Two-panel axial: CT | PSMA PET, 18F-PSMA tracer. PET matrix 200×200, 4.1 mm in-plane voxel size.
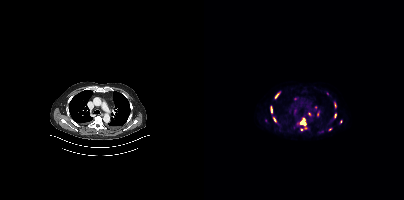
Coordinates are pixels of the whole 404×200 image, on the PET (right) panel. (showing 11 of 12 foci) PSMA-avid tumor lesion bounding boxes (x0, y0)-(x1, y1): (297, 117)-(307, 130) | (334, 101)-(336, 108) | (270, 106)-(272, 113) | (275, 93)-(279, 98) | (334, 113)-(336, 117) | (273, 117)-(276, 121). Small PSMA-avid foci (2 to 4 PET voxels across) near (center x, center y): (330, 129) | (309, 114) | (341, 121) | (327, 93) | (317, 114).